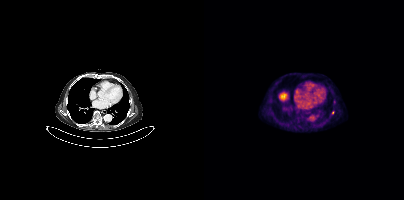
Coordinates are pixels of the whole 404×200 image, on the PET (right) panel. Small PSMA-avid focus (2 to 4 PET voxels across) near (center x, center y): (332, 112).